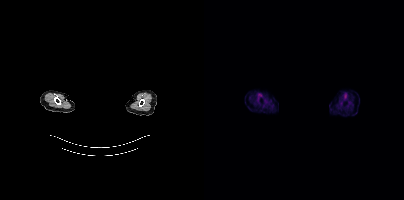
de-identification: head region blacked out before release | modality: PSMA PET/CT | tracer: [18F]PSMA-1007 | view: axial
No PSMA-avid tumor lesions on this slice.